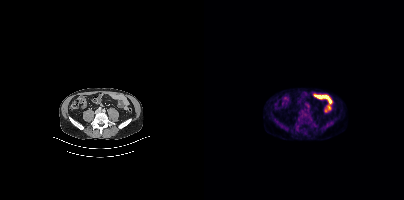
Technique: Paired axial CT (left) and PSMA PET (right), 18F-PSMA tracer. acquired on Siemens Biograph mCT Flow 20. PET matrix 200×200, 4.1 mm in-plane voxel size.
Findings: Coordinates are pixels of the whole 404×200 image, on the PET (right) panel. PSMA-avid tumor lesion bounding box (x0, y0)-(x1, y1): (302, 116)-(311, 124).